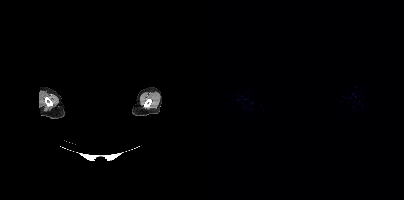
redaction: privacy mask over head | modality: PSMA PET/CT | tracer: 18F-PSMA | view: axial
No tumor lesions annotated on this slice.